Paired axial CT (left) and PSMA PET (right), [18F]PSMA-1007 tracer. Acquired on Siemens Biograph mCT Flow 20.
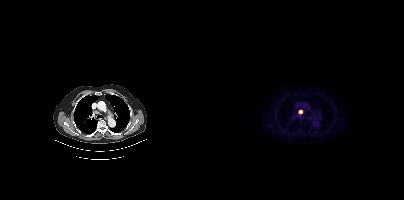
Coordinates are pixels of the whole 404×200 image, on the PET (right) panel. PSMA-avid tumor lesion bounding boxes:
| # | x0 | y0 | x1 | y1 |
|---|---|---|---|---|
| 1 | 298 | 110 | 302 | 114 |